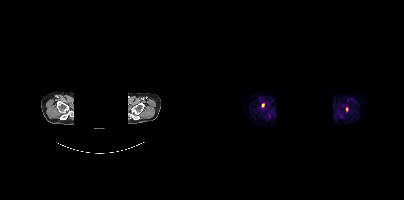
Coordinates are pixels of the whole 404×200 image, on the PET (right) panel. Small PSMA-avid foci (2 to 4 PET voxels across) near (center x, center y): (347, 109) (263, 105).
Head region blanked for anonymization (face removed).